Left: CT. Right: PSMA PET, same axial level, 18F-PSMA tracer.
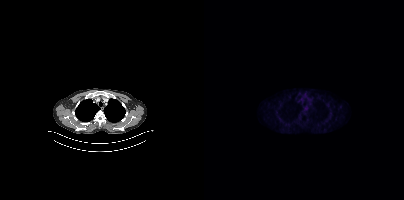
Only PSMA-avid lesion pieces thinner than 2 PET voxels on this slice (not listed).